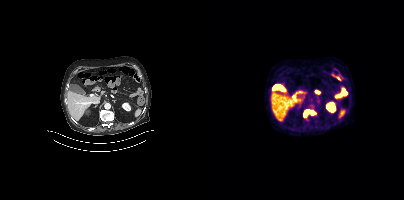
{"modality":"PSMA PET/CT","view":"axial","tracer":"[18F]PSMA-1007","image_size":[404,200],"boxes_on":"pet_panel","coord_format":"x0,y0,x1,y1","lesion_bboxes":[[303,109,316,117]]}